- Paired axial CT (left) and PSMA PET (right), [18F]PSMA-1007 tracer
- slice 61 of 423
- PET matrix 200×200, 4.1 mm in-plane voxel size
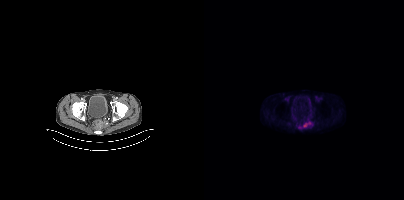
Findings: Coordinates are pixels of the whole 404×200 image, on the PET (right) panel. PSMA-avid tumor lesion bounding box (x0,y0,x1,y1): [303,122,310,127]. Small PSMA-avid focus (2 to 4 PET voxels across) near (center x, center y): (299, 127).